- Left: CT. Right: PSMA PET, same axial level, 18F tracer
- acquired on Siemens Biograph mCT Flow 20
- PET matrix 200×200, 4.1 mm in-plane voxel size
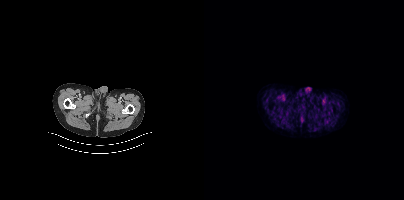
Findings: Negative for PSMA-avid disease on this slice.